Two-panel axial: CT | PSMA PET, 68Ga tracer. Acquired on Siemens Biograph mCT Flow 20.
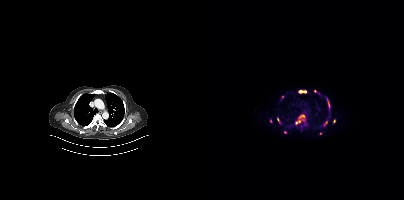
Coordinates are pixels of the whole 404×200 image, on the PET (right) panel. (showing 10 of 11 foci) PSMA-avid tumor lesion bounding boxes (x0,y0,x1,y1): [295,120,300,124]; [299,90,306,92]; [323,121,327,125]; [277,118,281,123]; [327,99,329,104]. Small PSMA-avid foci (2 to 4 PET voxels across) near (center x, center y): (305, 123); (334, 121); (285, 132); (328, 109); (303, 115).